- Two-panel axial: CT | PSMA PET, 68Ga tracer
- slice 275 of 407
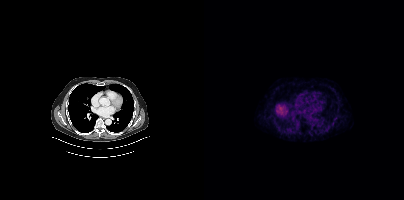
Findings: No tumor lesions annotated on this slice.